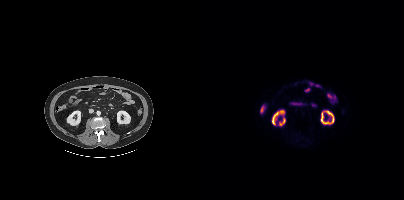
No PSMA-avid tumor lesions on this slice. Paired axial CT (left) and PSMA PET (right), 18F-PSMA tracer. Acquired on Siemens Biograph mCT Flow 20.